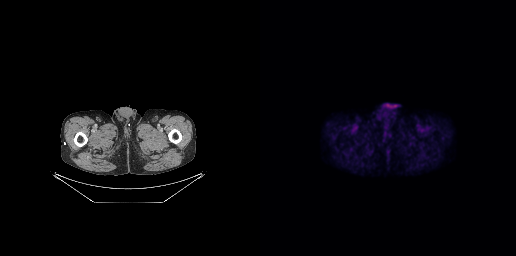
Left: CT. Right: PSMA PET, same axial level, 18F tracer. Slice position z = -816 mm. PET matrix 256×256, 2.7 mm in-plane voxel size. No tumor lesions annotated on this slice.